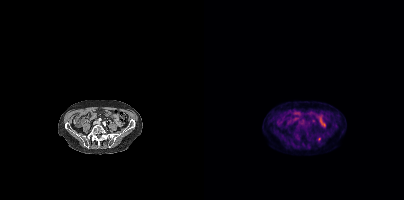
{"modality":"PSMA PET/CT","view":"axial","tracer":"[18F]PSMA-1007","image_size":[404,200],"boxes_on":"pet_panel","coord_format":"x0,y0,x1,y1","partial":true,"lesion_bboxes":[],"small_foci_centers":[[335,125]]}